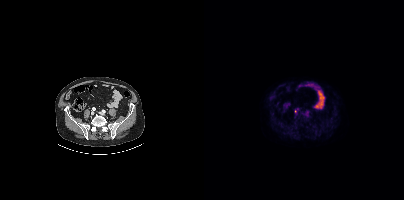
Paired axial CT (left) and PSMA PET (right), [18F]PSMA-1007 tracer. Acquired on Siemens Biograph mCT Flow 20. Slice position z = -872 mm. PET matrix 200×200, 4.1 mm in-plane voxel size. Coordinates are pixels of the whole 404×200 image, on the PET (right) panel. Small PSMA-avid focus (2 to 4 PET voxels across) near (center x, center y): (295, 111).